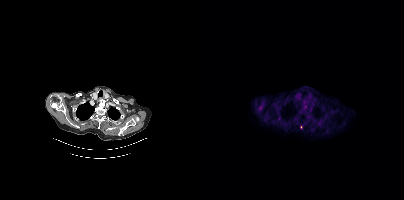
Coordinates are pixels of the whole 404×200 image, on the PET (right) panel. Small PSMA-avid foci (2 to 4 PET voxels across) near (center x, center y): (279, 117) | (301, 127).